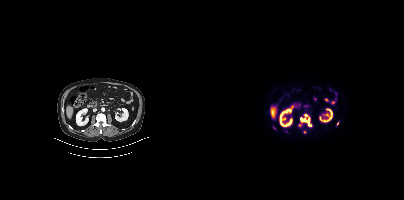
{"modality":"PSMA PET/CT","view":"axial","tracer":"18F-PSMA","image_size":[404,200],"boxes_on":"pet_panel","coord_format":"x0,y0,x1,y1","partial":true,"lesion_bboxes":[[300,114,311,126]],"small_foci_centers":[[304,132],[274,128],[337,123]]}